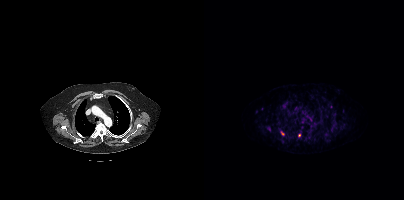
{"modality":"PSMA PET/CT","view":"axial","tracer":"[68Ga]Ga-PSMA-11","image_size":[404,200],"boxes_on":"pet_panel","coord_format":"x0,y0,x1,y1","partial":true,"lesion_bboxes":[[298,133,300,137],[281,131,284,135]]}